- Two-panel axial: CT | PSMA PET, 18F-PSMA tracer
- acquired on GE Discovery 690
- PET matrix 256×256, 2.7 mm in-plane voxel size
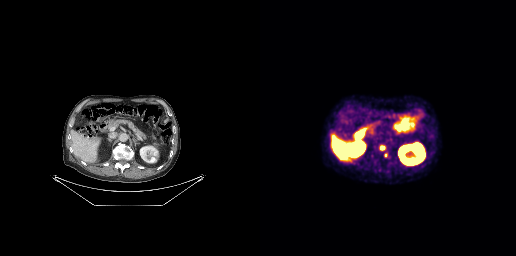
Findings: Coordinates are pixels of the whole 516×256 image, on the PET (right) panel. PSMA-avid tumor lesion bounding box (x1, y1, x2, y2): x1=380 y1=145 x2=385 y2=150. Small PSMA-avid focus (2 to 4 PET voxels across) near (center x, center y): (385, 154).